Paired axial CT (left) and PSMA PET (right), 18F-PSMA tracer. PET matrix 256×256, 2.7 mm in-plane voxel size.
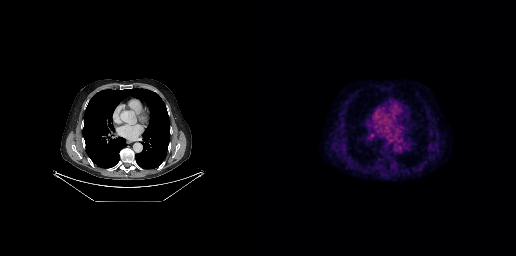
This slice has no annotated PSMA-avid lesion.